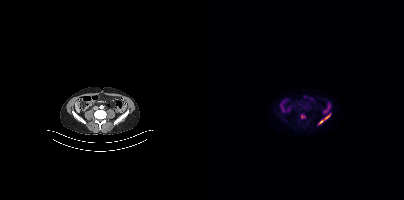
Coordinates are pixels of the whole 404×200 image, on the PET (right) panel. PSMA-avid tumor lesion bounding box (x0, y0)-(x1, y1): (319, 114)-(330, 123).